Technique: Two-panel axial: CT | PSMA PET, 18F-PSMA tracer. slice 175 of 435.
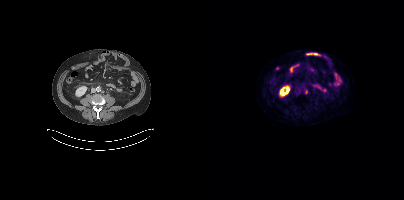
Findings: Coordinates are pixels of the whole 404×200 image, on the PET (right) panel. Small PSMA-avid focus (2 to 4 PET voxels across) near (center x, center y): (306, 91).